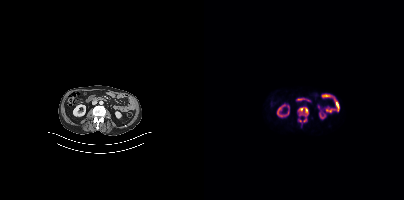
Coordinates are pixels of the whole 404×200 image, on the PET (right) panel. (showing 3 of 4 foci) PSMA-avid tumor lesion bounding boxes (x1, y1, x2, y2): x1=305 y1=107 x2=308 y2=114 / x1=299 y1=107 x2=303 y2=111. Small PSMA-avid focus (2 to 4 PET voxels across) near (center x, center y): (304, 120).